modality: PSMA PET/CT | tracer: [68Ga]Ga-PSMA-11 | view: axial | PET matrix: 168×168
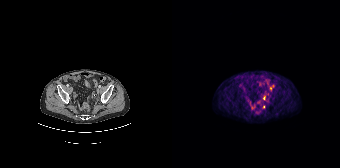
Coordinates are pixels of the whole 340×168 image, on the PET (right) panel. Small PSMA-avid foci (2 to 4 PET voxels across) near (center x, center y): (264, 97) | (263, 106).